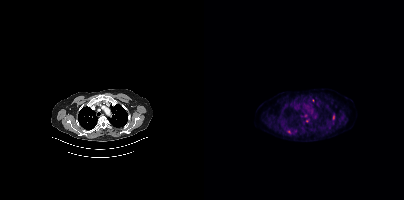
{"modality":"PSMA PET/CT","view":"axial","tracer":"[18F]PSMA-1007","image_size":[404,200],"boxes_on":"pet_panel","coord_format":"x0,y0,x1,y1","partial":true,"lesion_bboxes":[[287,130,291,133],[333,115,334,119]],"small_foci_centers":[[307,120]]}